Paired axial CT (left) and PSMA PET (right), 18F-PSMA tracer. Acquired on Siemens Biograph mCT Flow 20.
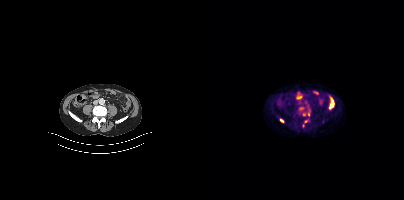
Coordinates are pixels of the whole 404×200 image, on the PET (right) panel. (showing 3 of 5 foci) Small PSMA-avid foci (2 to 4 PET voxels across) near (center x, center y): (281, 120) | (308, 114) | (305, 121).